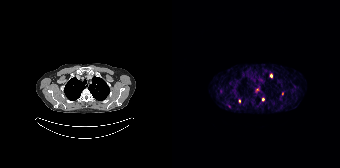
modality: PSMA PET/CT | tracer: 68Ga | view: axial | PET matrix: 168×168
Coordinates are pixels of the whole 340×168 image, on the PET (right) panel. (showing 4 of 5 foci) Small PSMA-avid foci (2 to 4 PET voxels across) near (center x, center y): (271, 75); (239, 100); (263, 99); (282, 94).